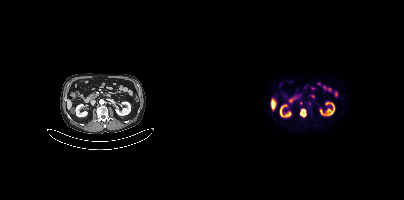
{"modality":"PSMA PET/CT","view":"axial","tracer":"18F","image_size":[404,200],"boxes_on":"pet_panel","coord_format":"x0,y0,x1,y1","partial":true,"lesion_bboxes":[[301,113,305,116]],"small_foci_centers":[[309,103],[303,110]]}